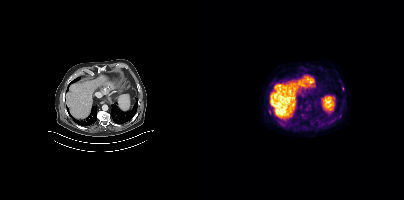
Coordinates are pixels of the whole 404×200 image, on the PET (right) panel. (showing 1 of 4 foci) Small PSMA-avid focus (2 to 4 PET voxels across) near (center x, center y): (269, 111). Two-panel axial: CT | PSMA PET, 18F-PSMA tracer. Acquired on Siemens Biograph mCT Flow 20.